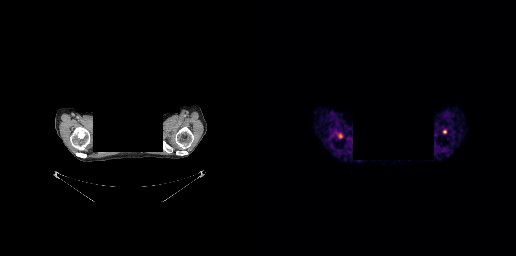
Findings: Coordinates are pixels of the whole 516×256 image, on the PET (right) panel. (showing 1 of 2 foci) Small PSMA-avid focus (2 to 4 PET voxels across) near (center x, center y): (444, 131).
Technique: Two-panel axial: CT | PSMA PET, [68Ga]Ga-PSMA-11 tracer. acquired on GE Discovery 690. slice position z = -295 mm.
Note: Facial anatomy redacted by setting a rectangular region of the head to black.